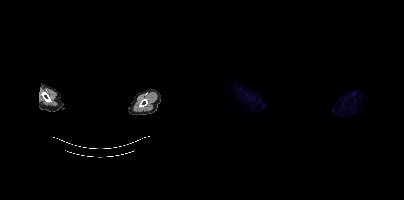
De-identified by setting a box covering the face to black before release.
Negative for PSMA-avid disease on this slice.